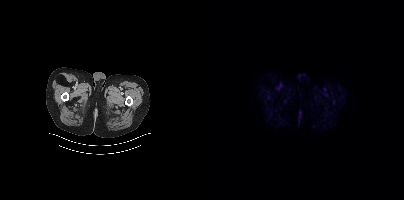
Two-panel axial: CT | PSMA PET, 18F-PSMA tracer. Negative for PSMA-avid disease on this slice.